Technique: Two-panel axial: CT | PSMA PET, 18F-PSMA tracer. acquired on Siemens Biograph mCT Flow 20.
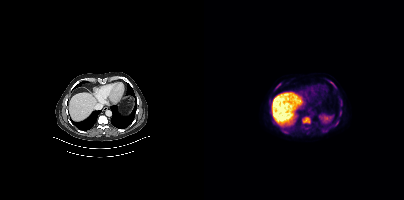
Findings: Coordinates are pixels of the whole 404×200 image, on the PET (right) panel. PSMA-avid tumor lesion bounding boxes (x0,y0,x1,y1): [302,117,310,123] [281,130,288,133] [330,81,336,87] [333,122,338,126] [339,111,341,116] [275,83,280,88] [340,102,342,106]. Small PSMA-avid focus (2 to 4 PET voxels across) near (center x, center y): (326, 130).